modality: PSMA PET/CT | tracer: [18F]PSMA-1007 | view: axial
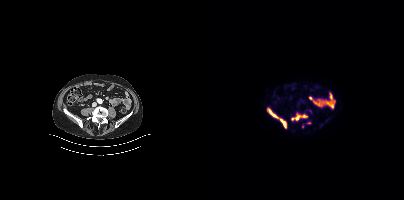
Coordinates are pixels of the whole 404×200 image, on the PET (right) panel. PSMA-avid tumor lesion bounding boxes (x1, y1, x2, y2): x1=267 y1=108 x2=286 y2=128 / x1=295 y1=114 x2=306 y2=119. Small PSMA-avid foci (2 to 4 PET voxels across) near (center x, center y): (303, 126) / (309, 122) / (292, 118).